Paired axial CT (left) and PSMA PET (right), 18F tracer. Slice position z = -1009 mm.
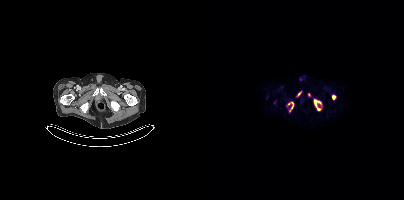
Coordinates are pixels of the whole 404×200 image, on the PET (right) panel. (showing 4 of 5 foci) PSMA-avid tumor lesion bounding boxes (x1, y1, x2, y2): x1=314 y1=99 x2=321 y2=110 / x1=288 y1=102 x2=293 y2=111 / x1=332 y1=95 x2=335 y2=99. Small PSMA-avid focus (2 to 4 PET voxels across) near (center x, center y): (299, 93).